Left: CT. Right: PSMA PET, same axial level, 18F tracer. Acquired on Siemens Biograph mCT Flow 20. Slice 222 of 395. PET matrix 200×200, 4.1 mm in-plane voxel size.
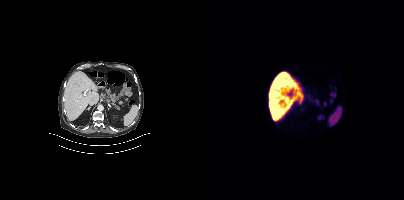
No PSMA-avid tumor lesions on this slice.